- the face region was removed for patient privacy by blanking a rectangle over the head
- Left: CT. Right: PSMA PET, same axial level, [18F]PSMA-1007 tracer
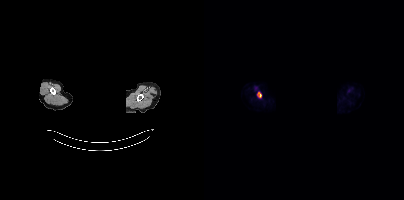
Findings: Coordinates are pixels of the whole 404×200 image, on the PET (right) panel. PSMA-avid tumor lesion bounding box (x1, y1, x2, y2): x1=257 y1=92 x2=261 y2=97.